- Paired axial CT (left) and PSMA PET (right), 18F-PSMA tracer
- acquired on Siemens Biograph mCT Flow 20
- PET matrix 200×200, 4.1 mm in-plane voxel size
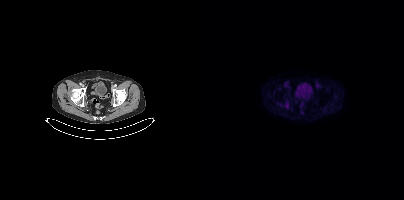
Findings: Only PSMA-avid lesion pieces thinner than 2 PET voxels on this slice (not listed).